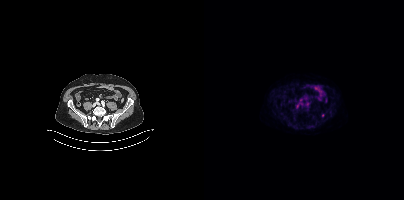
{"modality":"PSMA PET/CT","view":"axial","tracer":"18F","image_size":[404,200],"boxes_on":"pet_panel","coord_format":"x0,y0,x1,y1","lesion_bboxes":[],"small_foci_centers":[[307,104]]}